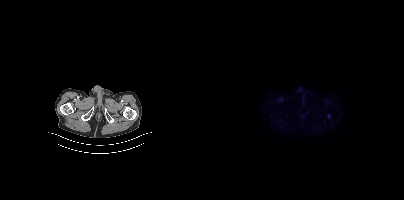
Technique: Left: CT. Right: PSMA PET, same axial level, [18F]PSMA-1007 tracer.
Findings: Coordinates are pixels of the whole 404×200 image, on the PET (right) panel. Small PSMA-avid focus (2 to 4 PET voxels across) near (center x, center y): (328, 116).